- facial anatomy redacted by setting a rectangular region of the head to black
- Two-panel axial: CT | PSMA PET, [18F]PSMA-1007 tracer
- PET matrix 200×200, 4.1 mm in-plane voxel size
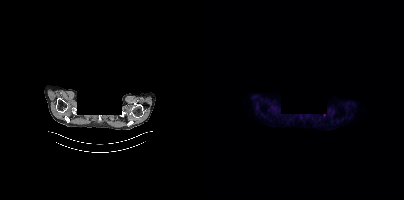
Findings: Coordinates are pixels of the whole 404×200 image, on the PET (right) panel. Small PSMA-avid focus (2 to 4 PET voxels across) near (center x, center y): (324, 115).